Technique: Left: CT. Right: PSMA PET, same axial level, 18F tracer. slice position z = -792 mm.
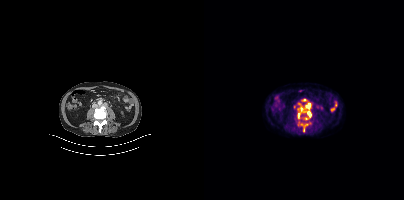
Findings: Coordinates are pixels of the whole 404×200 image, on the PET (right) panel. (showing 7 of 12 foci) PSMA-avid tumor lesion bounding boxes (x0,y0,x1,y1): [307,111,311,117], [298,113,300,118]. Small PSMA-avid foci (2 to 4 PET voxels across) near (center x, center y): (309, 104), (306, 118), (303, 129), (308, 107), (301, 110).